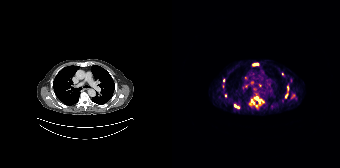
Coordinates are pixels of the whole 340×168 image, on the PET (right) panel. (showing 8 of 12 foci) PSMA-avid tumor lesion bounding box (x0,y0,x1,y1): [234,105,238,107]. Small PSMA-avid foci (2 to 4 PET voxels across) near (center x, center y): (258, 100); (282, 74); (223, 80); (285, 96); (257, 63); (253, 64); (245, 77).